Privacy masking over the head, with the pixels inside a rectangle set to black.
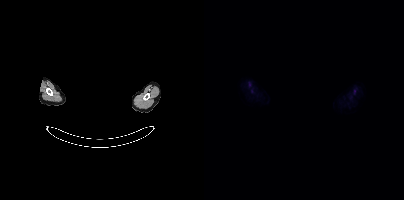
This slice has no annotated PSMA-avid lesion.